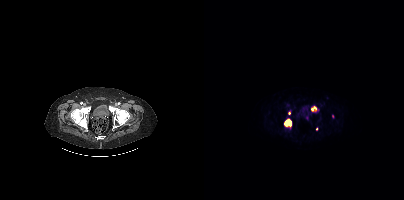
Coordinates are pixels of the whole 404×200 image, on the PET (right) panel. (showing 4 of 5 foci) PSMA-avid tumor lesion bounding boxes (x0,y0,x1,y1): [284,119,291,126], [311,106,316,111]. Small PSMA-avid foci (2 to 4 PET voxels across) near (center x, center y): (316, 129), (289, 113).